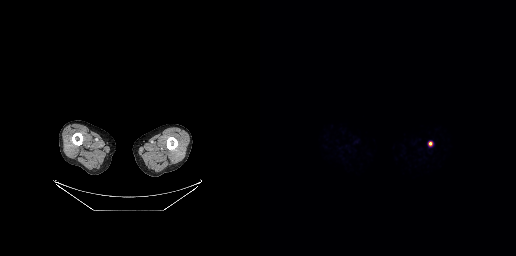
Technique: Two-panel axial: CT | PSMA PET, 68Ga-PSMA tracer. slice 13 of 263. PET matrix 256×256, 2.7 mm in-plane voxel size.
Findings: Coordinates are pixels of the whole 516×256 image, on the PET (right) panel. Small PSMA-avid focus (2 to 4 PET voxels across) near (center x, center y): (430, 143).